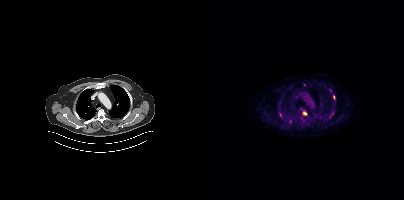
Findings: Coordinates are pixels of the whole 404×200 image, on the PET (right) panel. PSMA-avid tumor lesion bounding boxes (x0, y0)-(x1, y1): (279, 112)-(282, 117) | (330, 112)-(333, 116) | (333, 95)-(334, 99). Small PSMA-avid foci (2 to 4 PET voxels across) near (center x, center y): (304, 113) | (290, 121) | (330, 90) | (304, 84).
- Left: CT. Right: PSMA PET, same axial level, 18F tracer